- Paired axial CT (left) and PSMA PET (right), 18F tracer
- PET matrix 200×200, 4.1 mm in-plane voxel size
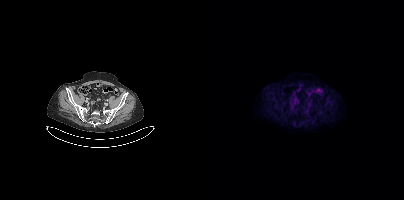
Findings: No tumor lesions annotated on this slice.